- face de-identified by blanking a block of the head
- Paired axial CT (left) and PSMA PET (right), 18F-PSMA tracer
- slice position z = 280 mm
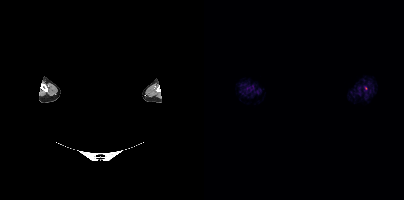
Findings: Negative for PSMA-avid disease on this slice.